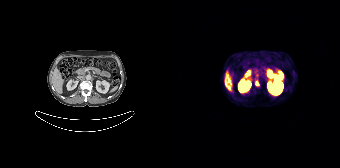
Findings: Coordinates are pixels of the whole 340×168 image, on the PET (right) panel. Small PSMA-avid focus (2 to 4 PET voxels across) near (center x, center y): (257, 83).
Technique: Paired axial CT (left) and PSMA PET (right), 68Ga-PSMA tracer. acquired on Siemens Biograph 64-4R TruePoint. slice position z = -1104 mm. PET matrix 168×168, 4.1 mm in-plane voxel size.